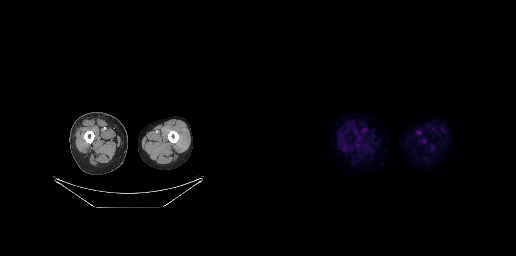
{"modality":"PSMA PET/CT","view":"axial","tracer":"[18F]PSMA-1007","image_size":[516,256],"boxes_on":"pet_panel","coord_format":"x0,y0,x1,y1","psma_avid_lesions":false}